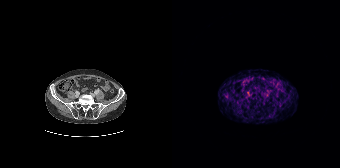
Negative for PSMA-avid disease on this slice.